redaction: head region blanked (face removed) | modality: PSMA PET/CT | tracer: [18F]PSMA-1007 | view: axial
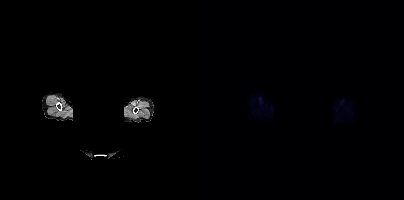
No PSMA-avid tumor lesions on this slice.